modality: PSMA PET/CT | tracer: 18F-PSMA | view: axial | PET matrix: 200×200
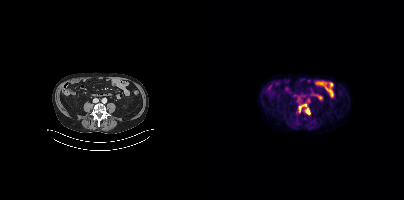
Coordinates are pixels of the whole 404×200 image, on the PET (right) panel. PSMA-avid tumor lesion bounding box (x1, y1, x2, y2): x1=298 y1=103 x2=310 y2=114.